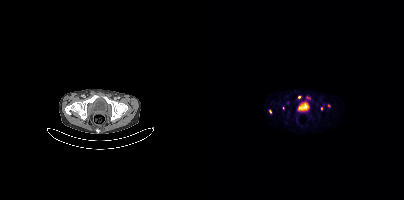
Coordinates are pixels of the whole 404×200 image, on the PET (right) panel. PSMA-avid tumor lesion bounding box (x1, y1, x2, y2): x1=306 y1=96 x2=310 y2=99. Small PSMA-avid foci (2 to 4 PET voxels across) near (center x, center y): (270, 111) | (299, 97) | (321, 108) | (328, 105) | (283, 107).